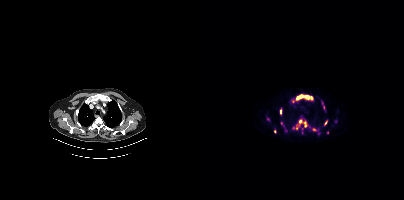
Coordinates are pixels of the whole 404×200 image, on the PET (right) panel. (showing 7 of 10 foci) PSMA-avid tumor lesion bounding boxes (x0,y0,x1,y1): [296,95,313,99] [299,119,306,127] [280,109,281,114]. Small PSMA-avid foci (2 to 4 PET voxels across) near (center x, center y): (325, 122) (314, 129) (296, 128) (274, 131).